Paired axial CT (left) and PSMA PET (right), 18F-PSMA tracer.
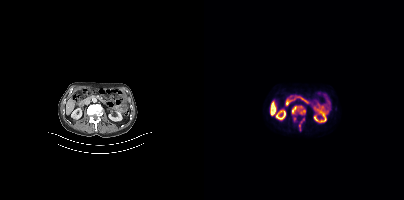
Coordinates are pixels of the whole 404×200 image, on the PET (right) panel. PSMA-avid tumor lesion bounding boxes (x0, y0)-(x1, y1): (291, 105)-(305, 114); (299, 118)-(304, 130); (294, 117)-(295, 121).